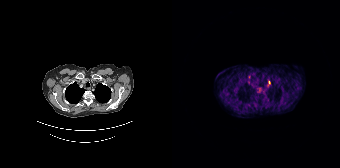
Technique: Left: CT. Right: PSMA PET, same axial level, [68Ga]Ga-PSMA-11 tracer. acquired on Siemens Biograph 64-4R TruePoint.
Findings: Coordinates are pixels of the whole 340×168 image, on the PET (right) panel. (showing 1 of 2 foci) Small PSMA-avid focus (2 to 4 PET voxels across) near (center x, center y): (267, 99).